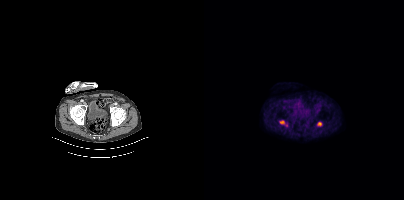
Two-panel axial: CT | PSMA PET, 18F tracer.
Coordinates are pixels of the whole 404×200 image, on the PET (right) panel. PSMA-avid tumor lesion bounding boxes (partial; 1 more focus not listed):
| # | x0 | y0 | x1 | y1 |
|---|---|---|---|---|
| 1 | 317 | 121 | 322 | 126 |
| 2 | 280 | 120 | 284 | 124 |